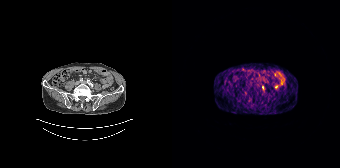
Findings: Coordinates are pixels of the whole 340×168 image, on the PET (right) panel. PSMA-avid tumor lesion bounding box (x0,y0,x1,y1): [262,86,265,90].
- Left: CT. Right: PSMA PET, same axial level, 68Ga-PSMA tracer
- acquired on Siemens Biograph 64-4R TruePoint